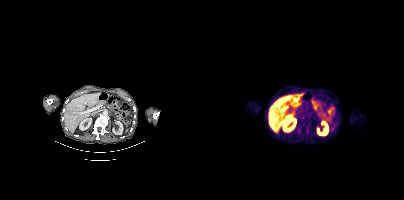
- Paired axial CT (left) and PSMA PET (right), 18F tracer
- PET matrix 200×200, 4.1 mm in-plane voxel size
Findings: This slice has no annotated PSMA-avid lesion.